Technique: Two-panel axial: CT | PSMA PET, 18F tracer. acquired on GE Discovery 690. PET matrix 256×256, 2.7 mm in-plane voxel size.
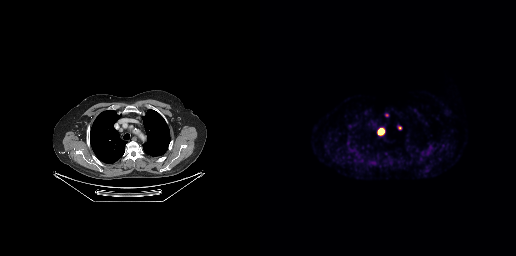
Findings: Coordinates are pixels of the whole 516×256 image, on the PET (right) panel. (showing 2 of 3 foci) PSMA-avid tumor lesion bounding box (x1, y1, x2, y2): x1=378 y1=128 x2=384 y2=134. Small PSMA-avid focus (2 to 4 PET voxels across) near (center x, center y): (386, 115).